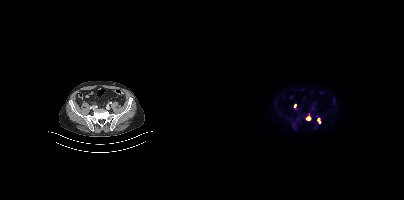
Paired axial CT (left) and PSMA PET (right), [18F]PSMA-1007 tracer.
Coordinates are pixels of the whole 404×200 image, on the PET (right) panel. PSMA-avid tumor lesion bounding boxes (partial; 1 more focus not listed):
| # | x0 | y0 | x1 | y1 |
|---|---|---|---|---|
| 1 | 306 | 117 | 310 | 119 |
Small PSMA-avid foci (2 to 4 PET voxels across) near (center x, center y): (294, 106); (318, 119).